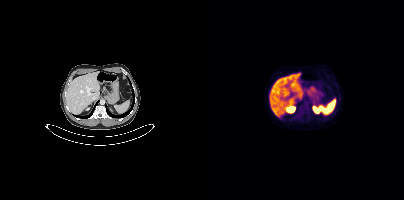
{"image_size":[404,200],"boxes_on":"pet_panel","coord_format":"x0,y0,x1,y1","psma_avid_lesions":false,"modality":"PSMA PET/CT","view":"axial","tracer":"[18F]PSMA-1007"}